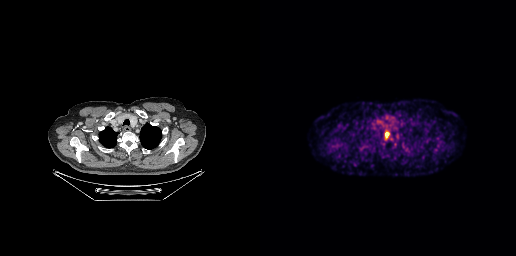
Coordinates are pixels of the whole 516×256 image, on the PET (right) panel. PSMA-avid tumor lesion bounding box (x0,y0,x1,y1): [385,132,388,137]. Left: CT. Right: PSMA PET, same axial level, [18F]PSMA-1007 tracer. Acquired on GE Discovery 690.